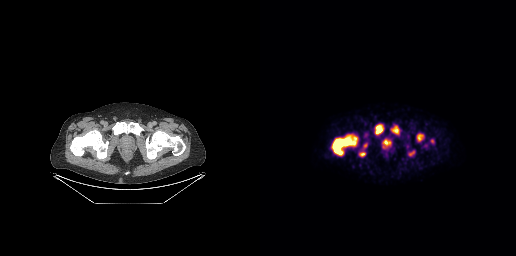
modality: PSMA PET/CT | tracer: 18F-PSMA | view: axial | PET matrix: 256×256
Coordinates are pixels of the whole 516×256 image, on the PET (right) panel. PSMA-avid tumor lesion bounding boxes (x0, y0)-(x1, y1): (332, 134)-(357, 155); (375, 124)-(383, 134); (391, 125)-(399, 134); (417, 133)-(423, 141); (383, 140)-(390, 145); (360, 152)-(365, 156); (409, 151)-(414, 155). Small PSMA-avid foci (2 to 4 PET voxels across) near (center x, center y): (432, 141); (365, 145).